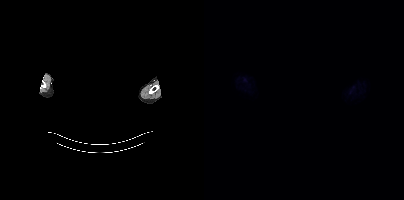
modality: PSMA PET/CT | tracer: 18F-PSMA | view: axial | PET matrix: 200×200 | redaction: facial region redacted
No tumor lesions annotated on this slice.